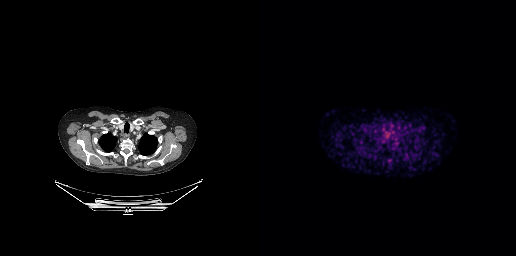
Two-panel axial: CT | PSMA PET, 68Ga-PSMA tracer. PET matrix 256×256, 2.7 mm in-plane voxel size. Only PSMA-avid lesion pieces thinner than 2 PET voxels on this slice (not listed).